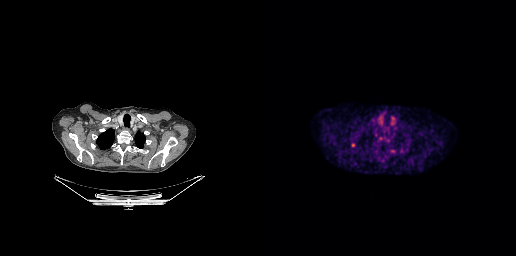
This slice has no annotated PSMA-avid lesion.